modality: PSMA PET/CT | tracer: 18F | view: axial | PET matrix: 200×200
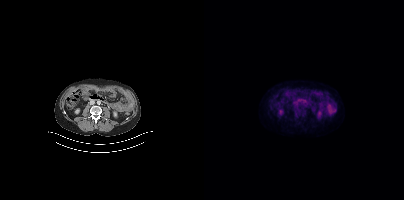
No tumor lesions annotated on this slice.